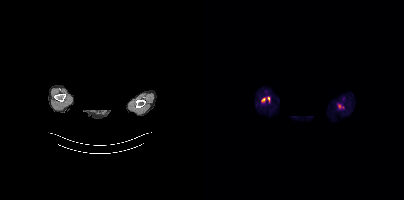
{"modality":"PSMA PET/CT","view":"axial","tracer":"18F-PSMA","image_size":[404,200],"boxes_on":"pet_panel","coord_format":"x0,y0,x1,y1","psma_avid_lesions":false,"deidentification":"face masked with black rectangle"}